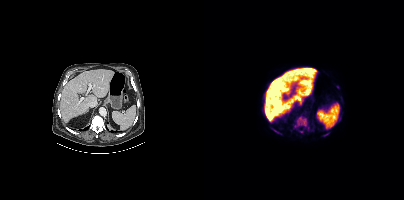
Left: CT. Right: PSMA PET, same axial level, 18F-PSMA tracer. PET matrix 200×200, 4.1 mm in-plane voxel size. Coordinates are pixels of the whole 404×200 image, on the PET (right) panel. (showing 5 of 7 foci) PSMA-avid tumor lesion bounding boxes (x0,y0,x1,y1): [294,115,309,130]; [271,128,276,131]; [299,131,303,132]. Small PSMA-avid foci (2 to 4 PET voxels across) near (center x, center y): (337, 87); (280, 133).